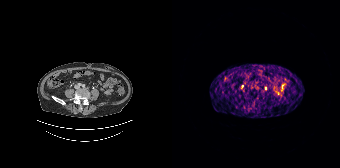
Two-panel axial: CT | PSMA PET, [68Ga]Ga-PSMA-11 tracer. Acquired on Siemens Biograph 64-4R TruePoint. Slice 76 of 195. No tumor lesions annotated on this slice.